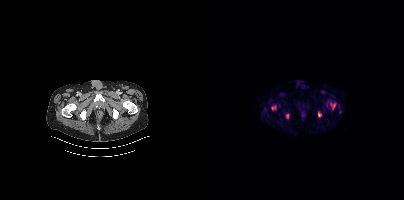
{"modality":"PSMA PET/CT","view":"axial","tracer":"18F","image_size":[404,200],"boxes_on":"pet_panel","coord_format":"x0,y0,x1,y1","lesion_bboxes":[[271,105,276,110],[330,103,335,108],[286,113,289,118],[318,112,321,117]],"small_foci_centers":[[340,112]]}